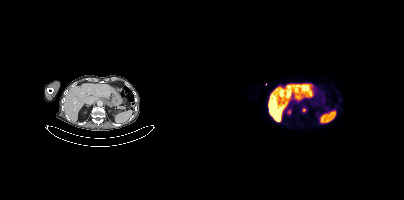
{"modality":"PSMA PET/CT","view":"axial","tracer":"18F-PSMA","image_size":[404,200],"boxes_on":"pet_panel","coord_format":"x0,y0,x1,y1","partial":true,"lesion_bboxes":[[302,108,305,112]]}